modality: PSMA PET/CT | tracer: 68Ga-PSMA | view: axial
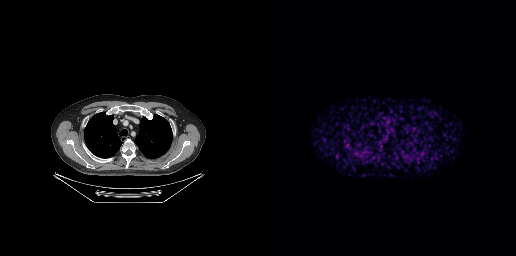
No PSMA-avid tumor lesions on this slice.